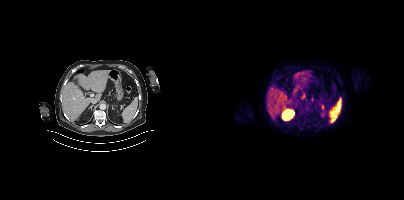
{"image_size":[404,200],"boxes_on":"pet_panel","coord_format":"x0,y0,x1,y1","psma_avid_lesions":false,"modality":"PSMA PET/CT","view":"axial","tracer":"68Ga"}